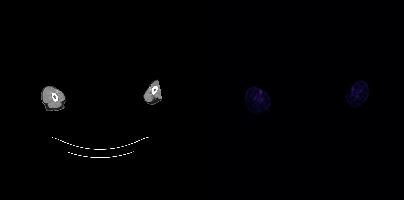
No PSMA-avid tumor lesions on this slice.
de-identification: rectangular block over head set to black | modality: PSMA PET/CT | tracer: [18F]PSMA-1007 | view: axial | PET matrix: 200×200